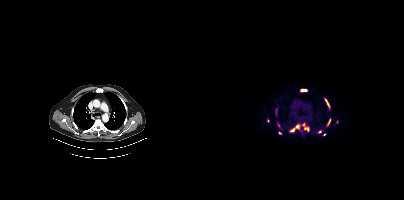
Left: CT. Right: PSMA PET, same axial level, [18F]PSMA-1007 tracer. PET matrix 200×200, 4.1 mm in-plane voxel size. Coordinates are pixels of the whole 404×200 image, on the PET (right) panel. (showing 10 of 12 foci) PSMA-avid tumor lesion bounding boxes (x0, y0)-(x1, y1): (290, 125)-(298, 131); (301, 89)-(306, 91); (325, 99)-(329, 107); (304, 127)-(308, 131); (275, 111)-(277, 115); (328, 119)-(330, 125). Small PSMA-avid foci (2 to 4 PET voxels across) near (center x, center y): (319, 132); (303, 124); (324, 134); (279, 132).